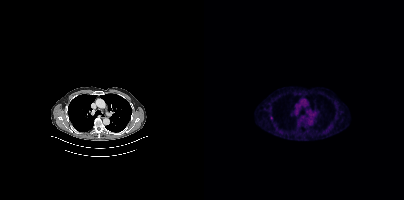
Findings: Coordinates are pixels of the whole 404×200 image, on the PET (right) panel. Small PSMA-avid focus (2 to 4 PET voxels across) near (center x, center y): (271, 117).
Technique: Paired axial CT (left) and PSMA PET (right), 18F-PSMA tracer. slice position z = -991 mm.